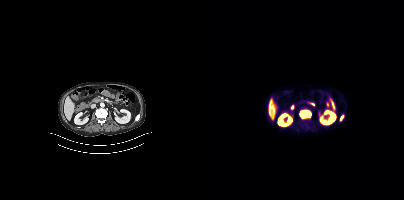
Coordinates are pixels of the whole 404×200 image, on the PET (right) panel. PSMA-avid tumor lesion bounding boxes (x1, y1, x2, y2): x1=300 y1=110 x2=311 y2=118; x1=340 y1=115 x2=343 y2=120.
modality: PSMA PET/CT | tracer: [18F]PSMA-1007 | view: axial